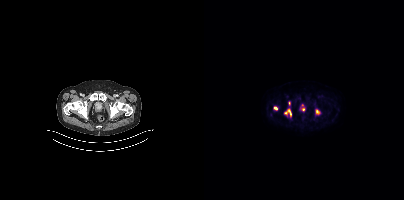
Coordinates are pixels of the whole 404×200 image, on the PET (right) panel. (showing 4 of 6 foci) PSMA-avid tumor lesion bounding boxes (x0,y0,x1,y1): [284,109,291,116] [315,109,320,114]. Small PSMA-avid foci (2 to 4 PET voxels across) near (center x, center y): (275, 108) (303, 109).